Paired axial CT (left) and PSMA PET (right), [68Ga]Ga-PSMA-11 tracer. Acquired on GE Discovery 690. Slice position z = -796 mm. PET matrix 256×256, 2.7 mm in-plane voxel size.
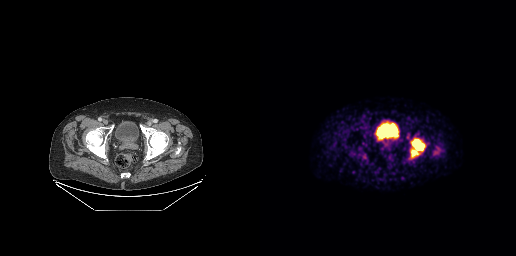
Coordinates are pixels of the whole 516×256 image, on the PET (right) panel. PSMA-avid tumor lesion bounding boxes:
| # | x0 | y0 | x1 | y1 |
|---|---|---|---|---|
| 1 | 411 | 138 | 425 | 157 |